Two-panel axial: CT | PSMA PET, 18F-PSMA tracer. Acquired on GE Discovery 690. Slice position z = -348 mm.
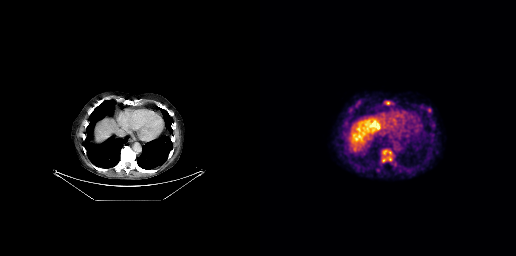
Coordinates are pixels of the whole 516×256 image, on the PET (right) panel. (showing 1 of 6 foci) Small PSMA-avid focus (2 to 4 PET voxels across) near (center x, center y): (388, 103).